modality: PSMA PET/CT | tracer: 18F-PSMA | view: axial | PET matrix: 168×168
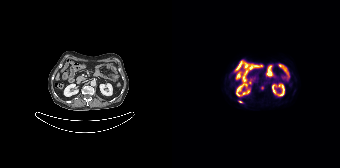
Coordinates are pixels of the whole 340×168 image, on the PET (right) panel. Small PSMA-avid focus (2 to 4 PET voxels across) near (center x, center y): (240, 101).